- Two-panel axial: CT | PSMA PET, [18F]PSMA-1007 tracer
- PET matrix 200×200, 4.1 mm in-plane voxel size
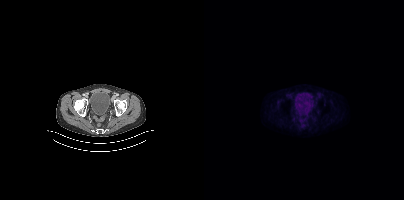
Findings: No PSMA-avid tumor lesions on this slice.